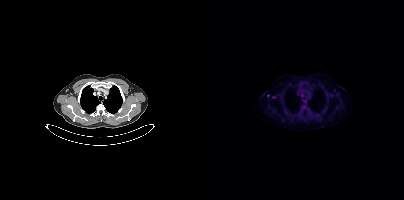
Technique: Two-panel axial: CT | PSMA PET, 18F-PSMA tracer. acquired on Siemens Biograph mCT Flow 20. slice 311 of 393. PET matrix 200×200, 4.1 mm in-plane voxel size.
Findings: Coordinates are pixels of the whole 404×200 image, on the PET (right) panel. Small PSMA-avid foci (2 to 4 PET voxels across) near (center x, center y): (268, 95), (273, 96).